- Paired axial CT (left) and PSMA PET (right), [18F]PSMA-1007 tracer
- acquired on Siemens Biograph mCT Flow 20
- slice 758 of 963
- PET matrix 200×200, 4.1 mm in-plane voxel size
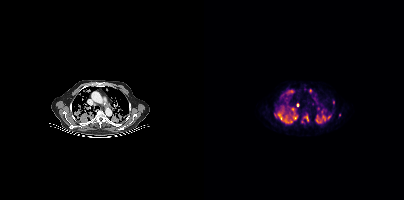
Findings: Coordinates are pixels of the whole 404×200 image, on the PET (right) panel. (showing 15 of 17 foci) PSMA-avid tumor lesion bounding boxes (x1, y1, x2, y2): x1=274 y1=107 x2=285 y2=120 / x1=316 y1=115 x2=325 y2=122 / x1=291 y1=113 x2=297 y2=119 / x1=286 y1=90 x2=293 y2=95 / x1=284 y1=119 x2=288 y2=122 / x1=306 y1=116 x2=308 y2=120. Small PSMA-avid foci (2 to 4 PET voxels across) near (center x, center y): (310, 90) / (297, 104) / (288, 107) / (292, 109) / (315, 94) / (333, 101) / (339, 114) / (328, 117) / (291, 121).